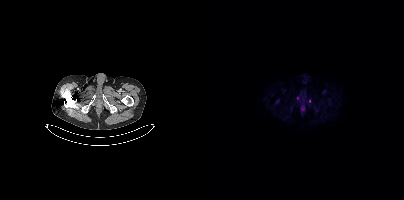
modality: PSMA PET/CT | tracer: 18F | view: axial | PET matrix: 200×200
Coordinates are pixels of the whole 404×200 image, on the PET (right) panel. PSMA-avid tumor lesion bounding box (x0,y0,x1,y1): [297,96,300,100]. Small PSMA-avid focus (2 to 4 PET voxels across) near (center x, center y): (309, 101).